- Left: CT. Right: PSMA PET, same axial level, 18F tracer
- acquired on Siemens Biograph mCT Flow 20
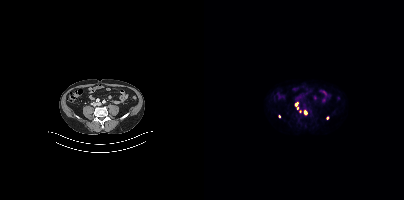
Findings: Coordinates are pixels of the whole 404×200 image, on the PET (right) panel. (showing 5 of 6 foci) Small PSMA-avid foci (2 to 4 PET voxels across) near (center x, center y): (304, 112); (296, 104); (297, 107); (327, 117); (279, 116).